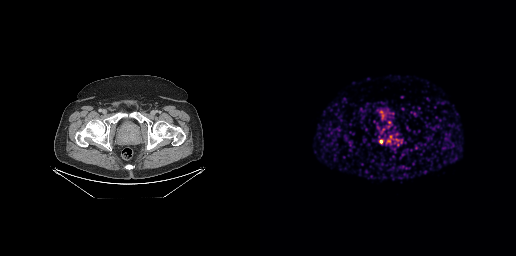
{"modality":"PSMA PET/CT","view":"axial","tracer":"68Ga","image_size":[516,256],"boxes_on":"pet_panel","coord_format":"x0,y0,x1,y1","lesion_bboxes":[[379,139,383,143]],"small_foci_centers":[[388,141]]}